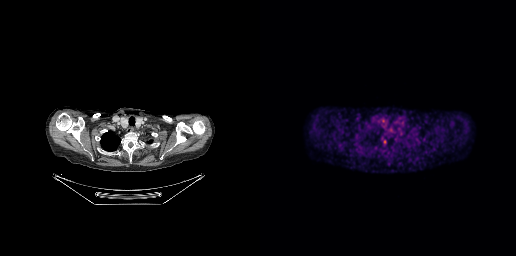
Coordinates are pixels of the whole 516×256 image, on the PET (right) panel. Small PSMA-avid focus (2 to 4 PET voxels across) near (center x, center y): (384, 141). Left: CT. Right: PSMA PET, same axial level, 18F tracer. Acquired on GE Discovery 690.